- Left: CT. Right: PSMA PET, same axial level, [18F]PSMA-1007 tracer
- slice position z = -904 mm
- PET matrix 200×200, 4.1 mm in-plane voxel size
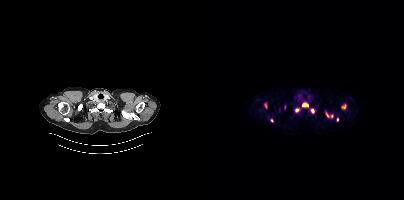
Findings: Coordinates are pixels of the whole 404×200 image, on the PET (right) panel. PSMA-avid tumor lesion bounding boxes (x0,y0,x1,y1): [302,103,308,106] [342,104,346,108] [311,109,314,113] [325,111,328,116] [284,105,285,109]. Small PSMA-avid foci (2 to 4 PET voxels across) near (center x, center y): (296, 110) (265, 105) (337, 119) (271, 120) (331, 116).